Two-panel axial: CT | PSMA PET, [18F]PSMA-1007 tracer. Slice position z = -429 mm. PET matrix 256×256, 2.7 mm in-plane voxel size.
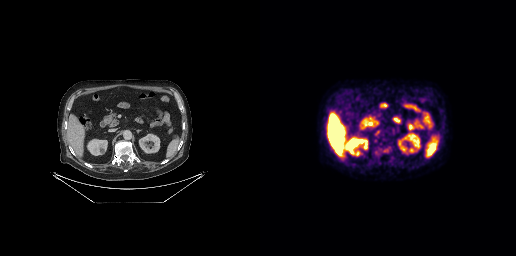
Coordinates are pixels of the whole 516×256 image, on the PET (right) panel. PSMA-avid tumor lesion bounding box (x0,y0,x1,y1): [376,130,380,134]. Small PSMA-avid focus (2 to 4 PET voxels across) near (center x, center y): (393, 131).